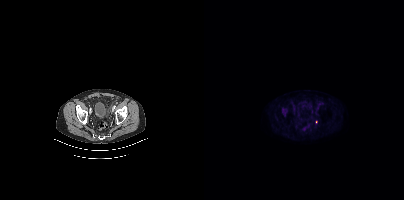
modality: PSMA PET/CT | tracer: 18F-PSMA | view: axial | PET matrix: 200×200
Coordinates are pixels of the whole 404×200 image, on the PET (right) panel. (showing 1 of 2 foci) PSMA-avid tumor lesion bounding box (x0,y0,x1,y1): [282,109,287,116].